Two-panel axial: CT | PSMA PET, 18F-PSMA tracer. Slice position z = -890 mm.
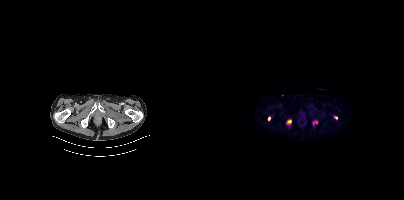
Coordinates are pixels of the whole 404×200 image, on the PET (right) panel. PSMA-avid tumor lesion bounding boxes:
| # | x0 | y0 | x1 | y1 |
|---|---|---|---|---|
| 1 | 287 | 120 | 291 | 123 |
| 2 | 313 | 121 | 317 | 124 |
Small PSMA-avid foci (2 to 4 PET voxels across) near (center x, center y): (269, 118); (336, 117).